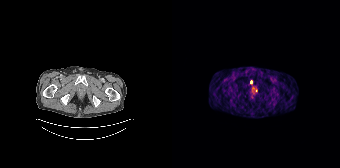
Coordinates are pixels of the whole 340×168 image, on the PET (right) panel. (showing 1 of 2 foci) Small PSMA-avid focus (2 to 4 PET voxels across) near (center x, center y): (251, 82).